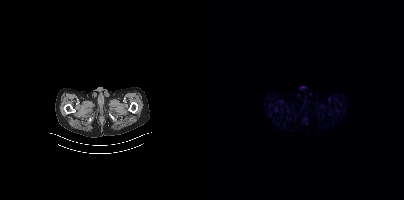
- Paired axial CT (left) and PSMA PET (right), 18F-PSMA tracer
- acquired on Siemens Biograph mCT Flow 20
Findings: No tumor lesions annotated on this slice.